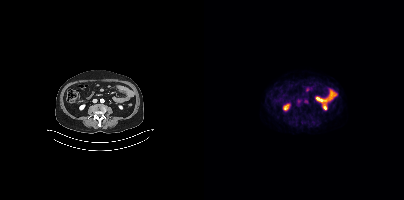
{"image_size":[404,200],"boxes_on":"pet_panel","coord_format":"x0,y0,x1,y1","psma_avid_lesions":false,"modality":"PSMA PET/CT","view":"axial","tracer":"18F-PSMA"}